Two-panel axial: CT | PSMA PET, 18F-PSMA tracer.
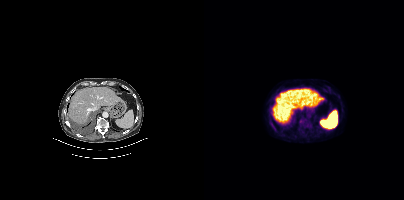
Coordinates are pixels of the whole 404×200 image, on the PET (right) panel. Small PSMA-avid foci (2 to 4 PET voxels across) near (center x, center y): (300, 121); (274, 128).